modality: PSMA PET/CT | tracer: 18F | view: axial
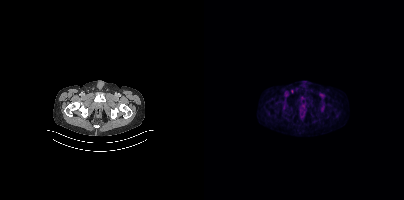
Only PSMA-avid lesion pieces thinner than 2 PET voxels on this slice (not listed).